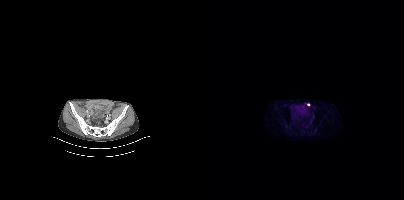
{"modality":"PSMA PET/CT","view":"axial","tracer":"18F","image_size":[404,200],"boxes_on":"pet_panel","coord_format":"x0,y0,x1,y1","lesion_bboxes":[],"small_foci_centers":[[308,104]]}